modality: PSMA PET/CT | tracer: [18F]PSMA-1007 | view: axial
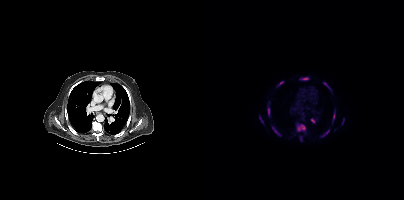
Coordinates are pixels of the whole 404×200 image, on the PET (right) panel. (showing 11 of 14 foci) PSMA-avid tumor lesion bounding boxes (x0,y0,x1,y1): [296,123,305,132] [272,126,281,136] [267,106,270,116] [323,82,331,91] [322,129,329,136] [333,112,335,121] [300,77,308,80] [311,119,315,123] [299,136,302,141] [259,116,262,120] [342,119,344,124].